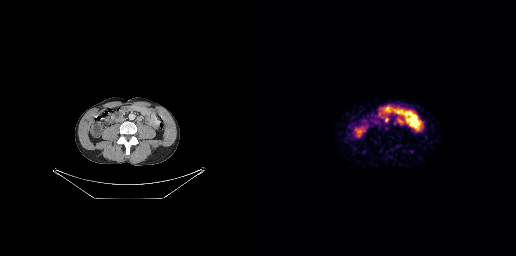
- Paired axial CT (left) and PSMA PET (right), 68Ga tracer
- PET matrix 256×256, 2.7 mm in-plane voxel size
Findings: Coordinates are pixels of the whole 516×256 image, on the PET (right) panel. PSMA-avid tumor lesion bounding box (x0,y0,x1,y1): [385,118,388,122].